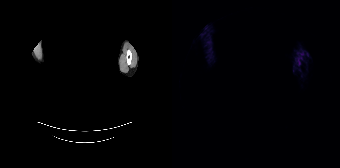
Technique: Left: CT. Right: PSMA PET, same axial level, 68Ga-PSMA tracer. slice position z = -164 mm.
Note: Facial anatomy redacted by setting a rectangular region of the head to black.
Findings: Negative for PSMA-avid disease on this slice.